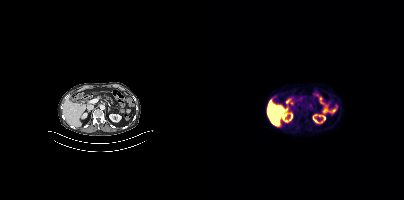
Findings: No tumor lesions annotated on this slice.
- Two-panel axial: CT | PSMA PET, 18F tracer
- acquired on Siemens Biograph mCT Flow 20
- PET matrix 200×200, 4.1 mm in-plane voxel size